Left: CT. Right: PSMA PET, same axial level, 18F-PSMA tracer.
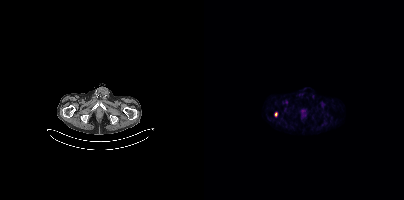
Coordinates are pixels of the whole 404×200 image, on the PET (right) panel. PSMA-avid tumor lesion bounding box (x0, y0)-(x1, y1): (275, 112)-(277, 116).